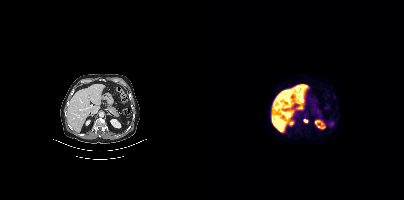
- Left: CT. Right: PSMA PET, same axial level, 18F tracer
Findings: Coordinates are pixels of the whole 404×200 image, on the PET (right) panel. Small PSMA-avid focus (2 to 4 PET voxels across) near (center x, center y): (305, 121).